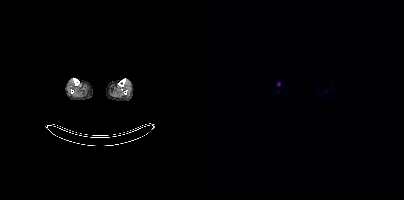
Technique: Two-panel axial: CT | PSMA PET, [18F]PSMA-1007 tracer. acquired on Siemens Biograph mCT Flow 20. PET matrix 200×200, 4.1 mm in-plane voxel size.
Findings: Coordinates are pixels of the whole 404×200 image, on the PET (right) panel. Small PSMA-avid focus (2 to 4 PET voxels across) near (center x, center y): (278, 84).